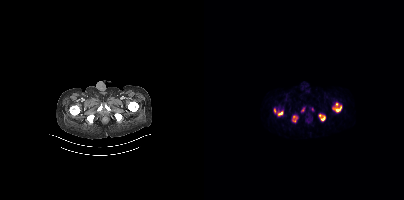
{"modality":"PSMA PET/CT","view":"axial","tracer":"[68Ga]Ga-PSMA-11","image_size":[404,200],"boxes_on":"pet_panel","coord_format":"x0,y0,x1,y1","psma_avid_lesions":false}